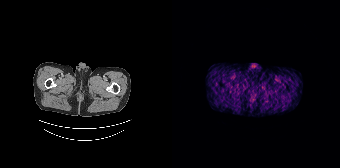
This slice has no annotated PSMA-avid lesion. Paired axial CT (left) and PSMA PET (right), 68Ga-PSMA tracer. Slice position z = -1626 mm.